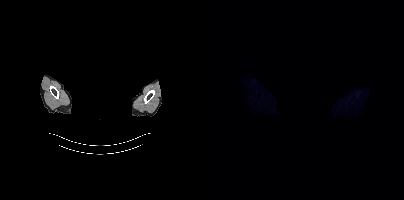
{"modality":"PSMA PET/CT","view":"axial","tracer":"18F-PSMA","image_size":[404,200],"boxes_on":"pet_panel","coord_format":"x0,y0,x1,y1","psma_avid_lesions":false,"de-identification":"head region blacked out before release"}